Technique: Left: CT. Right: PSMA PET, same axial level, 68Ga tracer. slice 3 of 195.
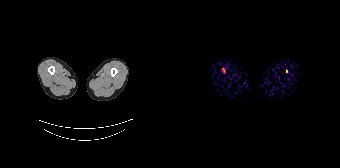
Findings: Coordinates are pixels of the whole 340×168 image, on the PET (right) panel. Small PSMA-avid focus (2 to 4 PET voxels across) near (center x, center y): (286, 71).